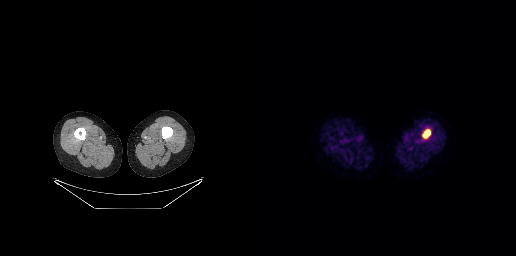
Coordinates are pixels of the whole 516×256 image, on the PET (right) panel. PSMA-avid tumor lesion bounding box (x1, y1, x2, y2): x1=423 y1=130 x2=430 y2=137.
modality: PSMA PET/CT | tracer: [18F]PSMA-1007 | view: axial | PET matrix: 256×256